modality: PSMA PET/CT | tracer: 18F | view: axial | PET matrix: 200×200 | deidentification: privacy mask over head
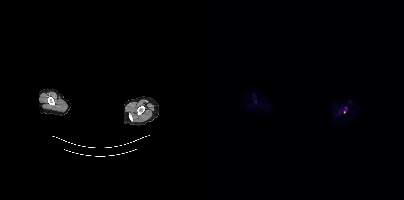
Coordinates are pixels of the whole 404×200 image, on the PET (right) panel. Small PSMA-avid focus (2 to 4 PET voxels across) near (center x, center y): (344, 111).